- Paired axial CT (left) and PSMA PET (right), [68Ga]Ga-PSMA-11 tracer
- acquired on GE Discovery 690
- slice position z = -593 mm
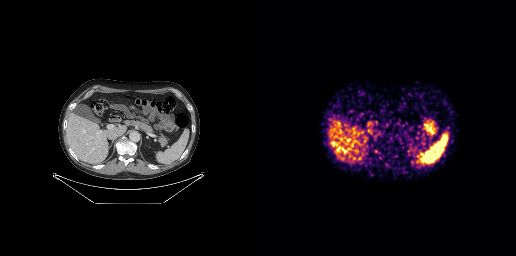
Findings: Coordinates are pixels of the whole 516×256 image, on the PET (right) panel. Small PSMA-avid focus (2 to 4 PET voxels across) near (center x, center y): (420, 154).